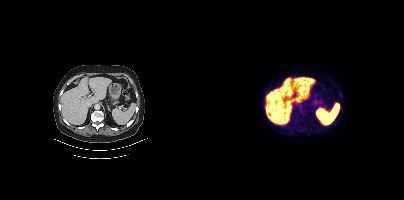
Technique: Two-panel axial: CT | PSMA PET, [18F]PSMA-1007 tracer. acquired on Siemens Biograph mCT Flow 20.
Findings: Coordinates are pixels of the whole 404×200 image, on the PET (right) panel. PSMA-avid tumor lesion bounding boxes (x0, y0)-(x1, y1): (296, 115)-(306, 121); (294, 121)-(299, 126). Small PSMA-avid foci (2 to 4 PET voxels across) near (center x, center y): (340, 93); (301, 111); (303, 114).